modality: PSMA PET/CT | tracer: 68Ga-PSMA | view: axial
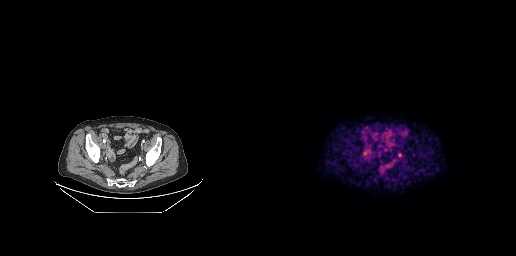
No tumor lesions annotated on this slice.